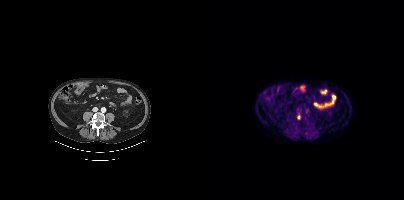
Coordinates are pixels of the whole 404×200 image, on the PET (right) panel. Small PSMA-avid focus (2 to 4 PET voxels across) near (center x, center y): (298, 116). Paired axial CT (left) and PSMA PET (right), 18F tracer. Acquired on Siemens Biograph mCT Flow 20.